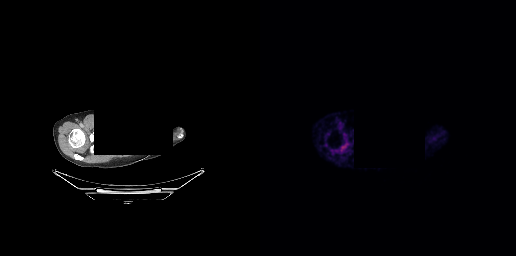
Negative for PSMA-avid disease on this slice. A rectangle over the head was blacked out to remove identifiable facial features. Two-panel axial: CT | PSMA PET, 68Ga tracer. Acquired on GE Discovery 690. Slice 231 of 263.